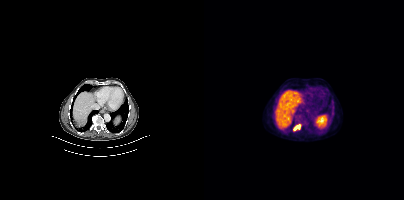
Coordinates are pixels of the whole 404×200 image, on the PET (right) panel. PSMA-avid tumor lesion bounding box (x1, y1, x2, y2): x1=293 y1=124 x2=300 y2=130.